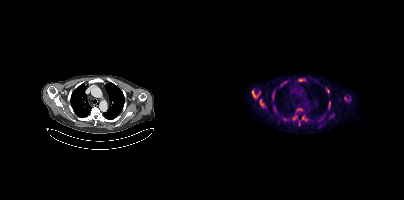
Coordinates are pixels of the whole 404×200 image, on the PET (right) panel. (showing 11 of 13 foci) PSMA-avid tumor lesion bounding boxes (x0,y0,x1,y1): [328,102,330,108]; [298,79,304,81]; [252,91,255,96]; [302,117,306,120]; [326,89,329,93]; [272,94,274,99]; [293,116,297,119]; [260,100,262,104]. Small PSMA-avid foci (2 to 4 PET voxels across) near (center x, center y): (281, 85); (299, 109); (345, 98).